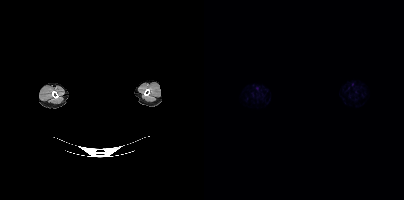
{"modality":"PSMA PET/CT","view":"axial","tracer":"[18F]PSMA-1007","image_size":[404,200],"boxes_on":"pet_panel","coord_format":"x0,y0,x1,y1","de-identification":"facial region redacted","psma_avid_lesions":false}